modality: PSMA PET/CT | tracer: [18F]PSMA-1007 | view: axial | PET matrix: 200×200
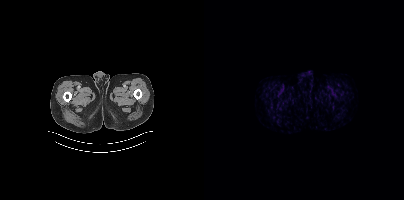
This slice has no annotated PSMA-avid lesion.